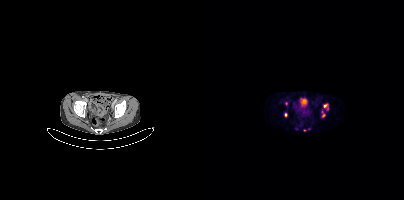
{"image_size":[404,200],"boxes_on":"pet_panel","coord_format":"x0,y0,x1,y1","partial":true,"lesion_bboxes":[[323,103,328,109],[322,111,325,117]],"small_foci_centers":[[296,128],[285,114],[308,128]],"modality":"PSMA PET/CT","view":"axial","tracer":"68Ga"}